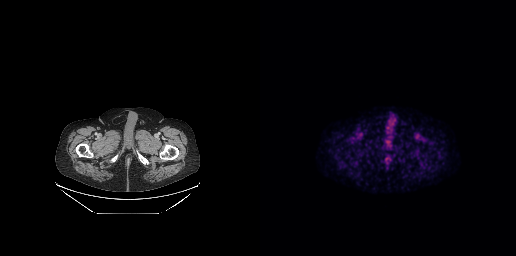
This slice has no annotated PSMA-avid lesion.